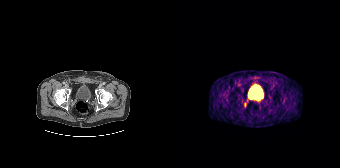
{"modality":"PSMA PET/CT","view":"axial","tracer":"[68Ga]Ga-PSMA-11","image_size":[340,168],"boxes_on":"pet_panel","coord_format":"x0,y0,x1,y1","lesion_bboxes":[],"small_foci_centers":[[245,104]]}